Technique: Left: CT. Right: PSMA PET, same axial level, [18F]PSMA-1007 tracer. acquired on Siemens Biograph mCT Flow 20. PET matrix 200×200, 4.1 mm in-plane voxel size.
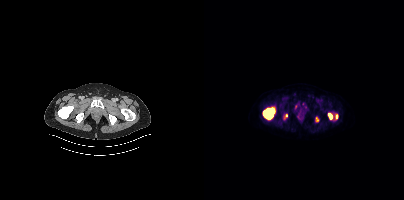
Findings: Coordinates are pixels of the whole 404×200 image, on the PET (right) panel. PSMA-avid tumor lesion bounding boxes (x0,y0,x1,y1): [263,107,274,119]; [328,113,332,119]. Small PSMA-avid foci (2 to 4 PET voxels across) near (center x, center y): (336, 116); (286, 115).